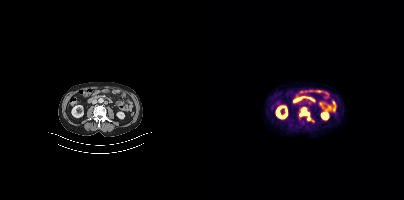
{"modality":"PSMA PET/CT","view":"axial","tracer":"18F","image_size":[404,200],"boxes_on":"pet_panel","coord_format":"x0,y0,x1,y1","lesion_bboxes":[[299,107,310,120]]}